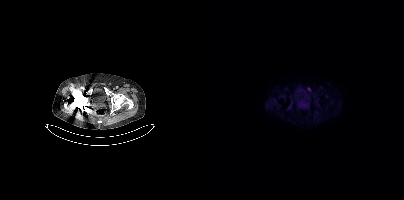
Findings: Only PSMA-avid lesion pieces thinner than 2 PET voxels on this slice (not listed).
Technique: Left: CT. Right: PSMA PET, same axial level, [18F]PSMA-1007 tracer. slice position z = -232 mm. PET matrix 200×200, 4.1 mm in-plane voxel size.